modality: PSMA PET/CT | tracer: 18F-PSMA | view: axial
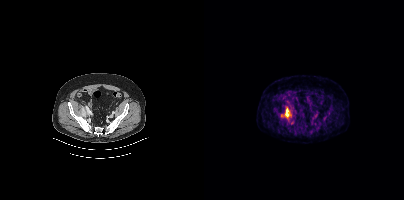
Coordinates are pixels of the whole 404×200 image, on the PET (right) panel. PSMA-avid tumor lesion bounding box (x1, y1, x2, y2): x1=281 y1=107 x2=291 y2=119.